- Left: CT. Right: PSMA PET, same axial level, 18F-PSMA tracer
- slice position z = -98 mm
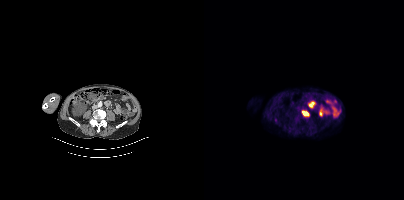
Findings: Coordinates are pixels of the whole 404×200 image, on the PET (right) panel. PSMA-avid tumor lesion bounding box (x1, y1, x2, y2): x1=301 y1=110 x2=309 y2=116. Small PSMA-avid focus (2 to 4 PET voxels across) near (center x, center y): (275, 119).